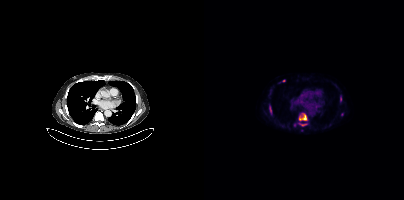
Two-panel axial: CT | PSMA PET, [18F]PSMA-1007 tracer. Slice 285 of 429.
Coordinates are pixels of the whole 404×200 image, on the PET (right) panel. PSMA-avid tumor lesion bounding boxes (partial; 1 more focus not listed):
| # | x0 | y0 | x1 | y1 |
|---|---|---|---|---|
| 1 | 299 | 113 | 307 | 120 |
| 2 | 269 | 106 | 272 | 114 |
| 3 | 299 | 123 | 306 | 125 |
| 4 | 340 | 97 | 341 | 101 |
Small PSMA-avid foci (2 to 4 PET voxels across) near (center x, center y): (283, 80); (342, 114).